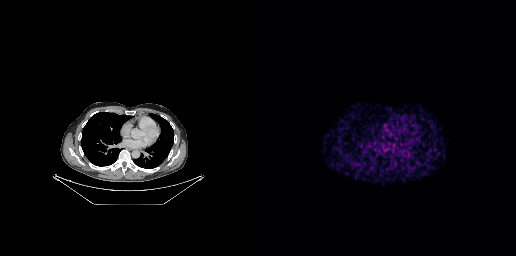
{"image_size":[516,256],"boxes_on":"pet_panel","coord_format":"x0,y0,x1,y1","psma_avid_lesions":false,"modality":"PSMA PET/CT","view":"axial","tracer":"68Ga"}